modality: PSMA PET/CT | tracer: 18F-PSMA | view: axial | PET matrix: 200×200
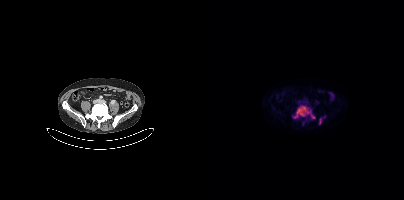
Coordinates are pixels of the whole 404×200 image, on the PET (right) panel. (showing 2 of 3 foci) PSMA-avid tumor lesion bounding boxes (x1, y1, x2, y2): x1=293 y1=105 x2=315 y2=118 | x1=319 y1=118 x2=321 y2=124.